- Left: CT. Right: PSMA PET, same axial level, 18F-PSMA tracer
- slice position z = -1128 mm
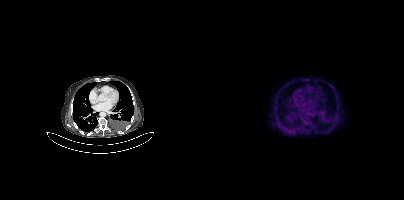
Findings: Only PSMA-avid lesion pieces thinner than 2 PET voxels on this slice (not listed).